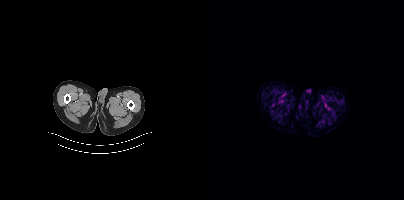
Left: CT. Right: PSMA PET, same axial level, 18F tracer. PET matrix 200×200, 4.1 mm in-plane voxel size. No PSMA-avid tumor lesions on this slice.